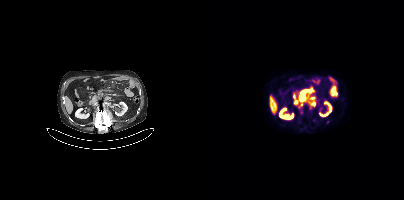
Coordinates are pixels of the whole 404×200 image, on the PET (right) panel. (showing 3 of 4 foci) PSMA-avid tumor lesion bounding box (x0, y0)-(x1, y1): (299, 88)-(313, 100). Small PSMA-avid foci (2 to 4 PET voxels across) near (center x, center y): (313, 103) / (301, 111).
modality: PSMA PET/CT | tracer: 18F | view: axial